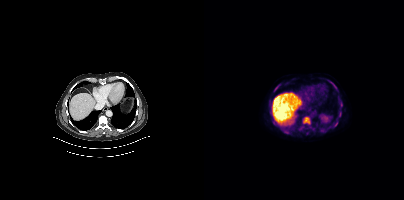
Paired axial CT (left) and PSMA PET (right), 18F tracer.
Coordinates are pixels of the whole 404×200 image, on the PET (right) panel. PSMA-avid tumor lesion bounding boxes (partial; 1 more focus not listed):
| # | x0 | y0 | x1 | y1 |
|---|---|---|---|---|
| 1 | 303 | 117 | 310 | 124 |
| 2 | 333 | 121 | 337 | 127 |
| 3 | 283 | 130 | 288 | 133 |
| 4 | 339 | 111 | 341 | 117 |
| 5 | 273 | 85 | 279 | 92 |
| 6 | 330 | 81 | 336 | 87 |
| 7 | 340 | 102 | 342 | 106 |
Small PSMA-avid focus (2 to 4 PET voxels across) near (center x, center y): (313, 128).